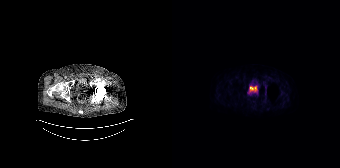
No PSMA-avid tumor lesions on this slice.